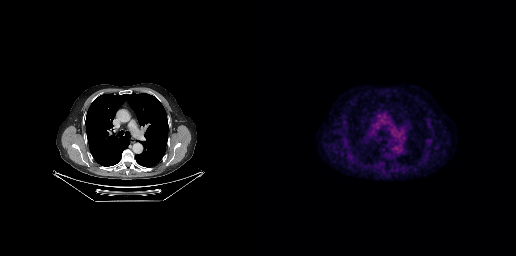
No tumor lesions annotated on this slice.